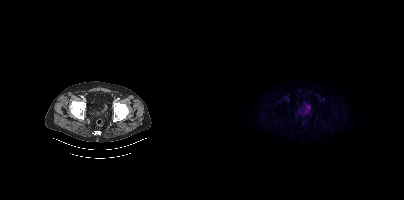
Findings: Negative for PSMA-avid disease on this slice.
- Two-panel axial: CT | PSMA PET, 18F-PSMA tracer
- acquired on Siemens Biograph mCT Flow 20
- slice 100 of 450
- PET matrix 200×200, 4.1 mm in-plane voxel size